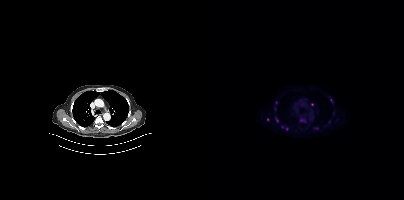
Findings: Coordinates are pixels of the whole 404×200 image, on the PET (right) panel. Small PSMA-avid foci (2 to 4 PET voxels across) near (center x, center y): (312, 104) / (286, 128) / (267, 119).
- Left: CT. Right: PSMA PET, same axial level, [18F]PSMA-1007 tracer
- acquired on Siemens Biograph mCT Flow 20
- slice position z = -424 mm